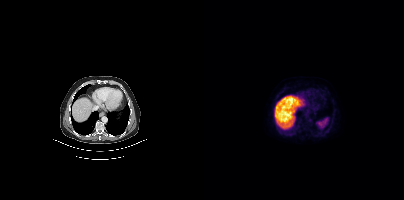
Left: CT. Right: PSMA PET, same axial level, 18F-PSMA tracer. PET matrix 200×200, 4.1 mm in-plane voxel size. This slice has no annotated PSMA-avid lesion.